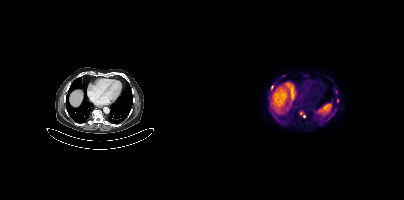
Coordinates are pixels of the whole 404×200 image, on the PET (right) panel. (showing 4 of 5 foci) Small PSMA-avid foci (2 to 4 PET voxels across) near (center x, center y): (337, 100); (272, 87); (304, 116); (283, 75).